Two-panel axial: CT | PSMA PET, 18F tracer. Acquired on Siemens Biograph mCT Flow 20. PET matrix 200×200, 4.1 mm in-plane voxel size.
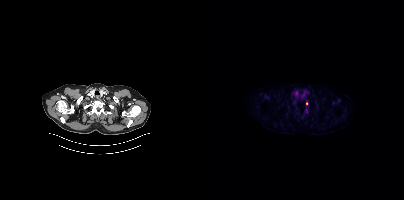
Coordinates are pixels of the whole 404×200 image, on the PET (right) panel. Small PSMA-avid focus (2 to 4 PET voxels across) near (center x, center y): (306, 103).